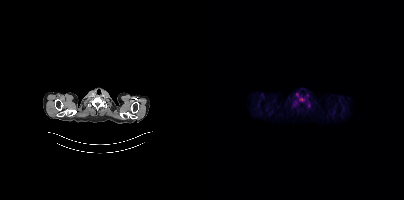
This slice has no annotated PSMA-avid lesion.